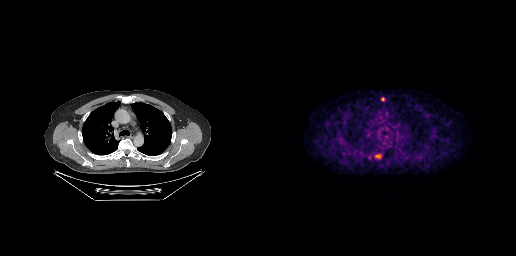
Only PSMA-avid lesion pieces thinner than 2 PET voxels on this slice (not listed). Paired axial CT (left) and PSMA PET (right), 18F tracer. PET matrix 256×256, 2.7 mm in-plane voxel size.